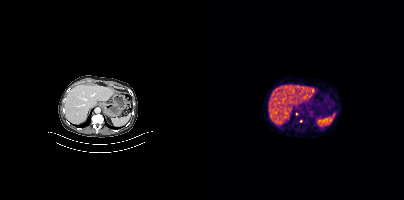
Coordinates are pixels of the whole 404×200 image, on the PET (right) panel. Small PSMA-avid foci (2 to 4 PET voxels across) near (center x, center y): (301, 121); (296, 113).